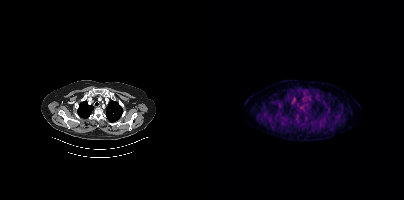
Findings: This slice has no annotated PSMA-avid lesion.
Technique: Left: CT. Right: PSMA PET, same axial level, [18F]PSMA-1007 tracer. acquired on Siemens Biograph mCT Flow 20. PET matrix 200×200, 4.1 mm in-plane voxel size.